modality: PSMA PET/CT | tracer: 18F-PSMA | view: axial
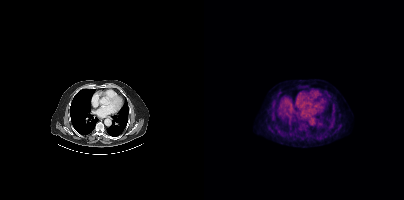
No PSMA-avid tumor lesions on this slice.